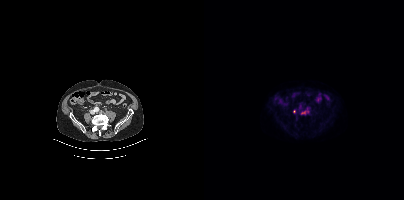
Paired axial CT (left) and PSMA PET (right), [18F]PSMA-1007 tracer. Acquired on Siemens Biograph mCT Flow 20. Slice 130 of 383. PET matrix 200×200, 4.1 mm in-plane voxel size. Coordinates are pixels of the whole 404×200 image, on the PET (right) panel. PSMA-avid tumor lesion bounding box (x0,y0,x1,y1): [302,109,309,114]. Small PSMA-avid focus (2 to 4 PET voxels across) near (center x, center y): (294, 111).